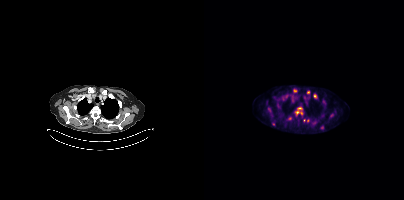
Coordinates are pixels of the whole 404×200 image, on the PET (right) panel. (showing 7 of 11 foci) PSMA-avid tumor lesion bounding box (x0,y0,x1,y1): [295,111,299,113]. Small PSMA-avid foci (2 to 4 PET voxels across) near (center x, center y): (315, 95), (294, 90), (299, 108), (308, 92), (301, 113), (269, 109).